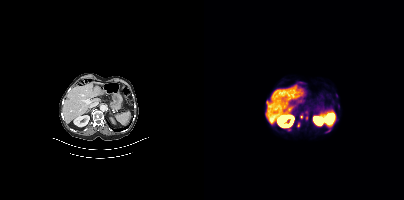
modality: PSMA PET/CT | tracer: 68Ga-PSMA | view: axial | PET matrix: 200×200
Coordinates are pixels of the whole 404×200 image, on the PET (right) panel. (showing 4 of 5 foci) PSMA-avid tumor lesion bounding boxes (x0, y0)-(x1, y1): (305, 111)-(308, 120); (297, 123)-(299, 127). Small PSMA-avid foci (2 to 4 PET voxels across) near (center x, center y): (301, 116); (289, 129).